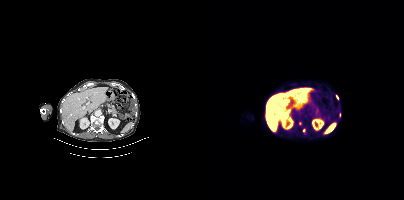
{"modality":"PSMA PET/CT","view":"axial","tracer":"18F-PSMA","image_size":[404,200],"boxes_on":"pet_panel","coord_format":"x0,y0,x1,y1","lesion_bboxes":[[336,94,338,99],[339,113,340,117]],"small_foci_centers":[[304,130],[300,123]]}